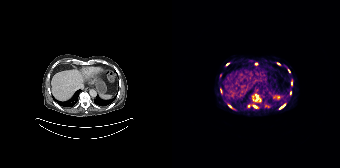
Coordinates are pixels of the whole 340×168 image, on the PET (right) panel. PSMA-avid tumor lesion bounding boxes (partial; 3 more foci not listed):
| # | x0 | y0 | x1 | y1 |
|---|---|---|---|---|
| 1 | 280 | 104 | 285 | 108 |
Small PSMA-avid foci (2 to 4 PET voxels across) near (center x, center y): (221, 91); (291, 83); (290, 92); (256, 63); (229, 106); (255, 106); (227, 64); (288, 70).
Left: CT. Right: PSMA PET, same axial level, 68Ga-PSMA tracer. Slice 98 of 165. PET matrix 168×168, 4.1 mm in-plane voxel size.